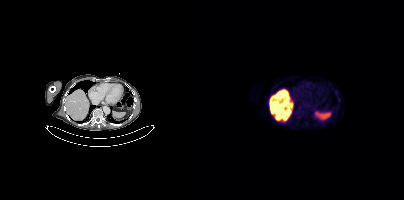
modality: PSMA PET/CT | tracer: [18F]PSMA-1007 | view: axial | PET matrix: 200×200
Coordinates are pixels of the whole 404×200 image, on the PET (right) panel. Small PSMA-avid focus (2 to 4 PET voxels across) near (center x, center y): (336, 92).